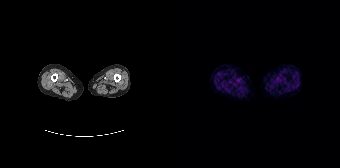
{"modality":"PSMA PET/CT","view":"axial","tracer":"68Ga-PSMA","image_size":[340,168],"boxes_on":"pet_panel","coord_format":"x0,y0,x1,y1","psma_avid_lesions":false}